modality: PSMA PET/CT | tracer: [18F]PSMA-1007 | view: axial
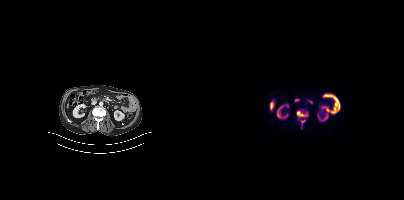
Coordinates are pixels of the whole 404×200 image, on the PET (right) panel. PSMA-avid tumor lesion bounding box (x0, y0)-(x1, y1): (297, 111)-(307, 116). Small PSMA-avid focus (2 to 4 PET voxels across) near (center x, center y): (302, 121).